Two-panel axial: CT | PSMA PET, 18F-PSMA tracer. Slice position z = -1170 mm.
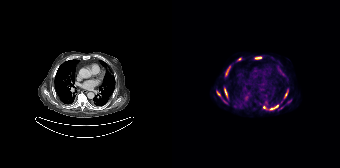
Coordinates are pixels of the whole 340×168 image, on the PET (right) panel. (showing 8 of 10 foci) PSMA-avid tumor lesion bounding boxes (x0, y0)-(x1, y1): (269, 104)-(278, 110); (224, 88)-(227, 97); (255, 57)-(261, 58); (284, 92)-(287, 98); (217, 91)-(220, 95). Small PSMA-avid foci (2 to 4 PET voxels across) near (center x, center y): (226, 75); (264, 107); (239, 59).